modality: PSMA PET/CT | tracer: [18F]PSMA-1007 | view: axial | PET matrix: 200×200
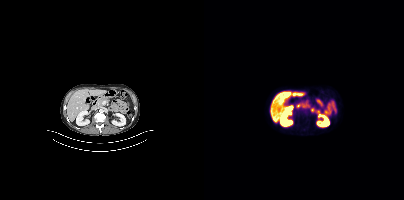
Negative for PSMA-avid disease on this slice.